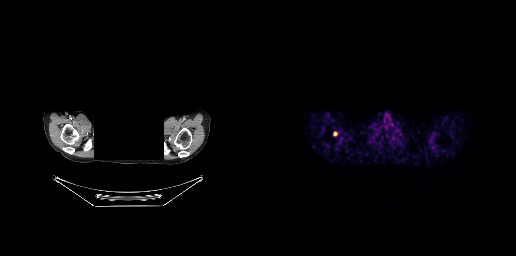
The face region was removed for patient privacy by blanking a rectangle over the head. Paired axial CT (left) and PSMA PET (right), [68Ga]Ga-PSMA-11 tracer. Acquired on GE Discovery 690. Coordinates are pixels of the whole 516×256 image, on the PET (right) panel. PSMA-avid tumor lesion bounding box (x0,y0,x1,y1): [333,131,337,136].